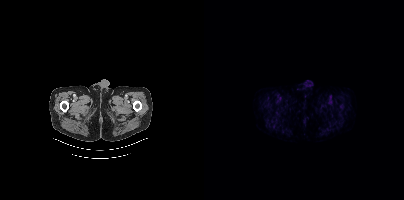
Left: CT. Right: PSMA PET, same axial level, 18F-PSMA tracer. Slice 39 of 454. PET matrix 200×200, 4.1 mm in-plane voxel size. No tumor lesions annotated on this slice.